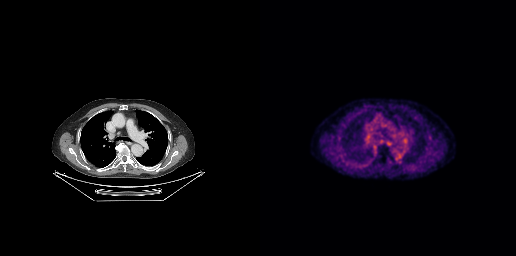
Findings: No tumor lesions annotated on this slice.
- Left: CT. Right: PSMA PET, same axial level, [18F]PSMA-1007 tracer
- PET matrix 256×256, 2.7 mm in-plane voxel size